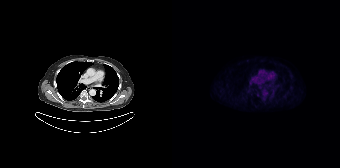
No tumor lesions annotated on this slice. Left: CT. Right: PSMA PET, same axial level, 18F-PSMA tracer. Slice 115 of 165. PET matrix 168×168, 4.1 mm in-plane voxel size.